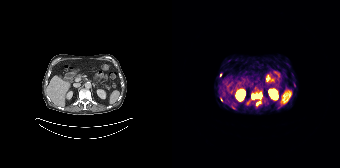
{"modality":"PSMA PET/CT","view":"axial","tracer":"[68Ga]Ga-PSMA-11","image_size":[340,168],"boxes_on":"pet_panel","coord_format":"x0,y0,x1,y1","partial":true,"lesion_bboxes":[[252,95,257,98],[256,102,260,105]],"small_foci_centers":[[220,75],[259,96]]}